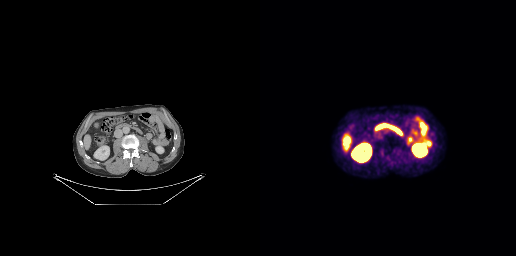
{"modality":"PSMA PET/CT","view":"axial","tracer":"[18F]PSMA-1007","image_size":[516,256],"boxes_on":"pet_panel","coord_format":"x0,y0,x1,y1","psma_avid_lesions":false}